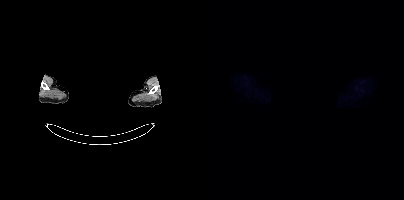
Any black rectangle over the head is a privacy mask, not anatomy. Left: CT. Right: PSMA PET, same axial level, [18F]PSMA-1007 tracer. Acquired on Siemens Biograph mCT Flow 20. Slice position z = -271 mm. PET matrix 200×200, 4.1 mm in-plane voxel size. No tumor lesions annotated on this slice.